- Paired axial CT (left) and PSMA PET (right), 18F tracer
- acquired on Siemens Biograph mCT Flow 20
- slice 704 of 963
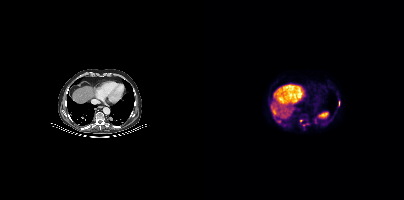
Findings: Coordinates are pixels of the whole 404×200 image, on the PET (right) panel. (showing 2 of 3 foci) Small PSMA-avid foci (2 to 4 PET voxels across) near (center x, center y): (279, 121); (300, 120).